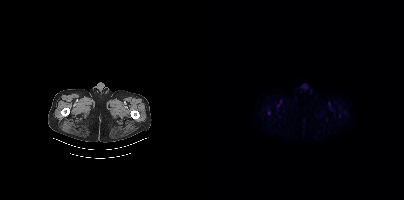
- Left: CT. Right: PSMA PET, same axial level, [18F]PSMA-1007 tracer
Findings: Coordinates are pixels of the whole 404×200 image, on the PET (right) panel. Small PSMA-avid focus (2 to 4 PET voxels across) near (center x, center y): (269, 112).